Two-panel axial: CT | PSMA PET, [18F]PSMA-1007 tracer. The face region was removed for patient privacy by blanking a rectangle over the head.
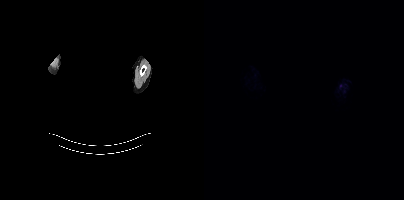
This slice has no annotated PSMA-avid lesion.